Two-panel axial: CT | PSMA PET, 18F-PSMA tracer. Acquired on Siemens Biograph mCT Flow 20. Slice position z = -368 mm.
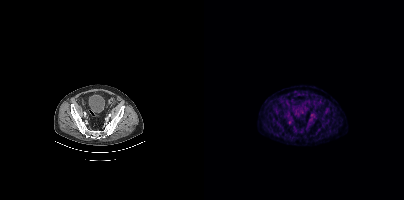
Negative for PSMA-avid disease on this slice.